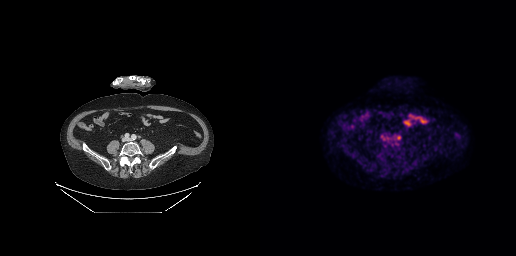
- Left: CT. Right: PSMA PET, same axial level, [18F]PSMA-1007 tracer
- slice 133 of 299
- PET matrix 256×256, 2.7 mm in-plane voxel size
Findings: Coordinates are pixels of the whole 516×256 image, on the PET (right) panel. Small PSMA-avid focus (2 to 4 PET voxels across) near (center x, center y): (398, 137).